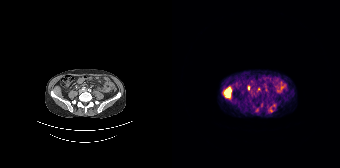
{"modality":"PSMA PET/CT","view":"axial","tracer":"68Ga-PSMA","image_size":[340,168],"boxes_on":"pet_panel","coord_format":"x0,y0,x1,y1","partial":true,"lesion_bboxes":[[224,87,231,98]],"small_foci_centers":[[248,87],[271,110],[258,88]]}